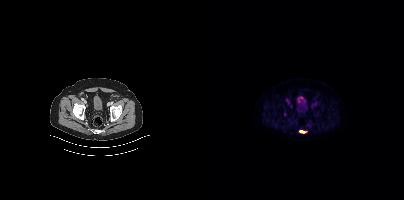
Two-panel axial: CT | PSMA PET, 18F tracer. PET matrix 200×200, 4.1 mm in-plane voxel size. Coordinates are pixels of the whole 404×200 image, on the PET (right) panel. PSMA-avid tumor lesion bounding box (x0,y0,x1,y1): [300,131,305,132].